Two-panel axial: CT | PSMA PET, 18F-PSMA tracer. Acquired on Siemens Biograph mCT Flow 20. PET matrix 200×200, 4.1 mm in-plane voxel size. An anonymization step blacked out a rectangle over the head in this scan.
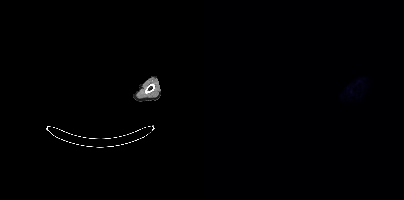
Negative for PSMA-avid disease on this slice.